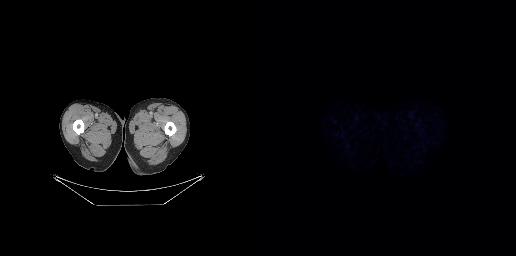
Findings: No tumor lesions annotated on this slice.
- Two-panel axial: CT | PSMA PET, [18F]PSMA-1007 tracer
- slice position z = -791 mm
- PET matrix 256×256, 2.7 mm in-plane voxel size